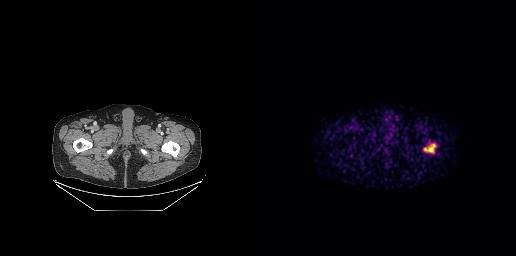
Two-panel axial: CT | PSMA PET, [68Ga]Ga-PSMA-11 tracer. Coordinates are pixels of the whole 516×256 image, on the PET (right) panel. PSMA-avid tumor lesion bounding box (x0, y0)-(x1, y1): (424, 144)-(434, 151).